Paired axial CT (left) and PSMA PET (right), [68Ga]Ga-PSMA-11 tracer. Acquired on Siemens Biograph 64-4R TruePoint. Slice 26 of 165.
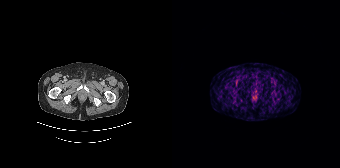
No PSMA-avid tumor lesions on this slice.